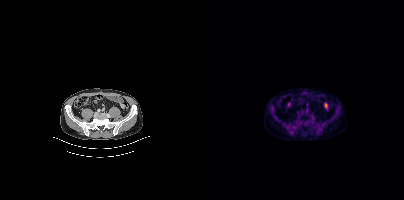
- Left: CT. Right: PSMA PET, same axial level, 18F-PSMA tracer
- slice 126 of 448
- PET matrix 200×200, 4.1 mm in-plane voxel size
Findings: No PSMA-avid tumor lesions on this slice.